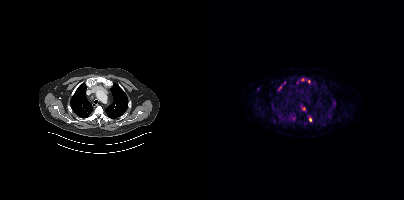
Coordinates are pixels of the whole 404×200 image, on the PET (right) panel. (showing 11 of 12 foci) PSMA-avid tumor lesion bounding boxes (x0,y0,x1,y1): [288,113,296,122]; [301,117,311,124]; [301,77,310,83]; [328,111,332,116]; [301,105,305,110]; [278,85,282,90]; [332,99,335,103]. Small PSMA-avid foci (2 to 4 PET voxels across) near (center x, center y): (277, 114); (333, 107); (271, 103); (284, 82).